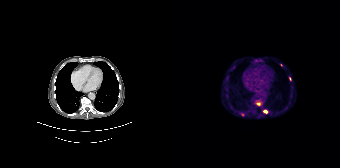
{"modality":"PSMA PET/CT","view":"axial","tracer":"[68Ga]Ga-PSMA-11","image_size":[340,168],"boxes_on":"pet_panel","coord_format":"x0,y0,x1,y1","partial":true,"lesion_bboxes":[[256,102,261,105],[290,93,292,98],[240,113,244,116]],"small_foci_centers":[[227,95],[265,111],[289,78],[231,108],[227,77]]}